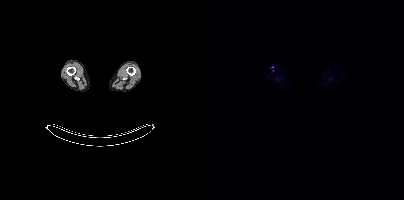
Only PSMA-avid lesion pieces thinner than 2 PET voxels on this slice (not listed).